modality: PSMA PET/CT | tracer: 18F-PSMA | view: axial
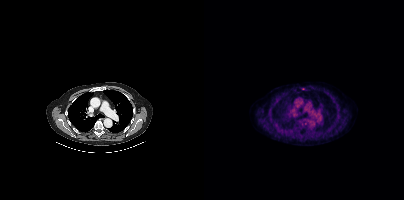
Coordinates are pixels of the whole 404×200 image, on the PET (right) panel. Small PSMA-avid focus (2 to 4 PET voxels across) near (center x, center y): (303, 88).